Two-panel axial: CT | PSMA PET, 18F tracer. PET matrix 200×200, 4.1 mm in-plane voxel size.
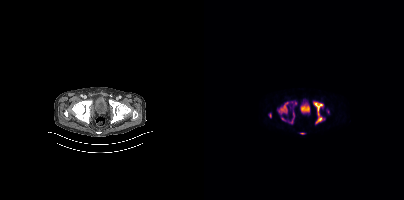
Coordinates are pixels of the whole 404×200 image, on the PET (right) panel. PSMA-avid tumor lesion bounding boxes (partial; 2 more foci not listed):
| # | x0 | y0 | x1 | y1 |
|---|---|---|---|---|
| 1 | 314 | 102 | 322 | 123 |
| 2 | 278 | 102 | 288 | 114 |
| 3 | 269 | 113 | 271 | 117 |
Small PSMA-avid foci (2 to 4 PET voxels across) near (center x, center y): (283, 119); (293, 114); (302, 133).